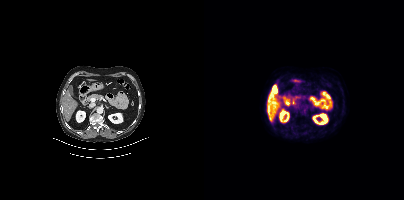
Negative for PSMA-avid disease on this slice.
modality: PSMA PET/CT | tracer: [18F]PSMA-1007 | view: axial | PET matrix: 200×200